Technique: Two-panel axial: CT | PSMA PET, 18F tracer. slice 221 of 409.
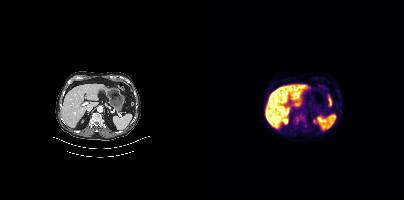
Findings: Coordinates are pixels of the whole 404×200 image, on the PET (right) panel. PSMA-avid tumor lesion bounding box (x0, y0)-(x1, y1): (293, 119)-(299, 124).